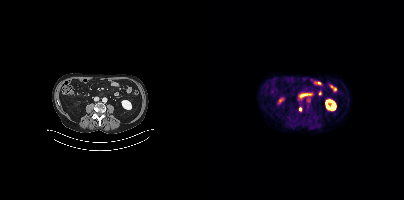
{"modality":"PSMA PET/CT","view":"axial","tracer":"18F","image_size":[404,200],"boxes_on":"pet_panel","coord_format":"x0,y0,x1,y1","lesion_bboxes":[[299,107,302,111]]}